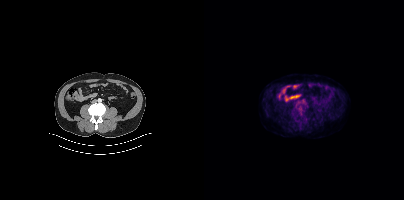
{"modality":"PSMA PET/CT","view":"axial","tracer":"18F","image_size":[404,200],"boxes_on":"pet_panel","coord_format":"x0,y0,x1,y1","psma_avid_lesions":false}